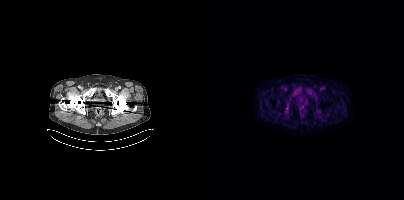
Findings: This slice has no annotated PSMA-avid lesion.
Technique: Left: CT. Right: PSMA PET, same axial level, 18F tracer. slice position z = 1130 mm.